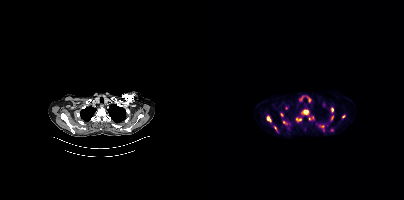
modality: PSMA PET/CT | tracer: [18F]PSMA-1007 | view: axial
Coordinates are pixels of the whole 404×200 image, on the PET (right) panel. (showing 13 of 15 foci) PSMA-avid tumor lesion bounding boxes (x0,y0,x1,y1): [301,109,308,114] [266,115,271,122] [295,117,301,122] [283,120,287,125] [273,126,277,131] [331,108,333,112]. Small PSMA-avid foci (2 to 4 PET voxels across) near (center x, center y): (281, 114) (332, 117) (343, 116) (322, 126) (286, 108) (312, 117) (309, 118).